modality: PSMA PET/CT | tracer: 18F-PSMA | view: axial
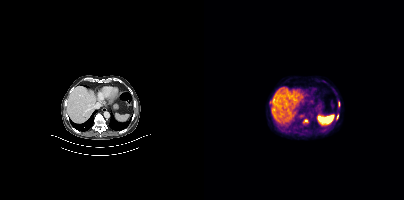
Coordinates are pixels of the whole 404×200 image, on the PET (right) panel. (showing 2 of 3 foci) PSMA-avid tumor lesion bounding box (x1, y1, x2, y2): x1=337 y1=114 x2=338 y2=118. Small PSMA-avid focus (2 to 4 PET voxels across) near (center x, center y): (305, 120).